Technique: Paired axial CT (left) and PSMA PET (right), 18F tracer. slice 365 of 403. PET matrix 200×200, 4.1 mm in-plane voxel size.
Note: De-identified by setting a box covering the face to black before release.
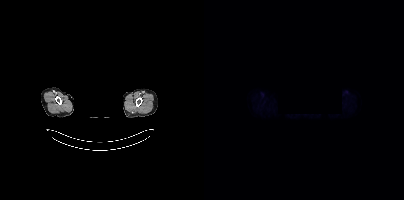
Findings: No tumor lesions annotated on this slice.